modality: PSMA PET/CT | tracer: 18F-PSMA | view: axial
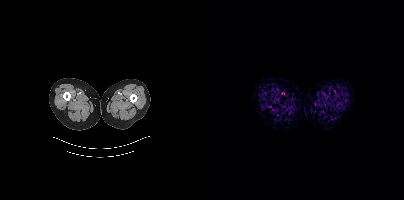
No tumor lesions annotated on this slice.